Left: CT. Right: PSMA PET, same axial level, 18F-PSMA tracer. Acquired on Siemens Biograph mCT Flow 20. Slice position z = -757 mm. PET matrix 200×200, 4.1 mm in-plane voxel size.
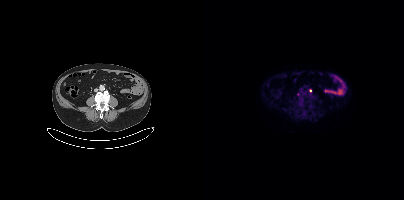
Only PSMA-avid lesion pieces thinner than 2 PET voxels on this slice (not listed).